Two-panel axial: CT | PSMA PET, 18F tracer. Acquired on Siemens Biograph mCT Flow 20. Slice position z = -1482 mm. PET matrix 200×200, 4.1 mm in-plane voxel size.
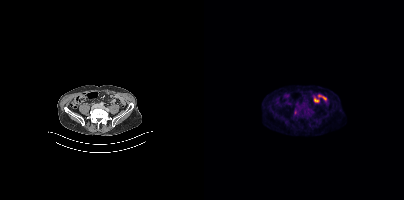
Coordinates are pixels of the whole 404×200 image, on the PET (right) panel. Small PSMA-avid focus (2 to 4 PET voxels across) near (center x, center y): (295, 112).